Two-panel axial: CT | PSMA PET, 68Ga-PSMA tracer. Acquired on GE Discovery 690. Slice position z = -512 mm.
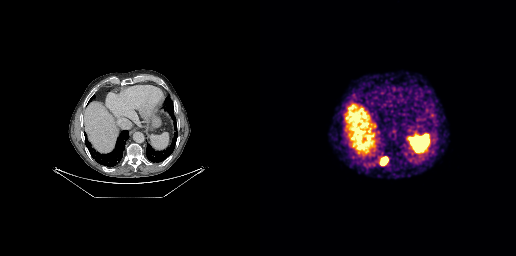
Coordinates are pixels of the whole 516×256 image, on the PET (right) panel. PSMA-avid tumor lesion bounding box (x1, y1, x2, y2): x1=381 y1=157 x2=387 y2=165.